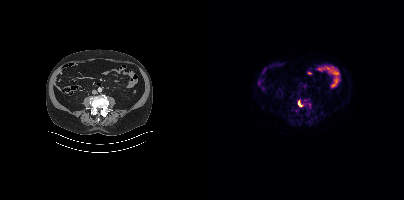
Coordinates are pixels of the whole 404×200 image, on the PET (right) panel. PSMA-avid tumor lesion bounding box (x1, y1, x2, y2): x1=298 y1=101 x2=302 y2=106.